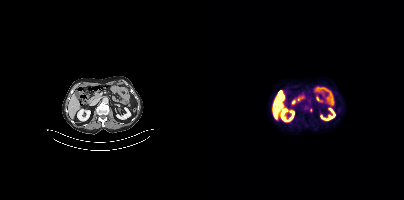
Paired axial CT (left) and PSMA PET (right), 18F-PSMA tracer. Slice 193 of 423. PET matrix 200×200, 4.1 mm in-plane voxel size. Only PSMA-avid lesion pieces thinner than 2 PET voxels on this slice (not listed).